Technique: Two-panel axial: CT | PSMA PET, [18F]PSMA-1007 tracer.
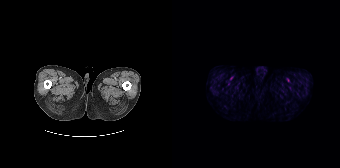
Findings: This slice has no annotated PSMA-avid lesion.